Paired axial CT (left) and PSMA PET (right), 68Ga-PSMA tracer. PET matrix 200×200, 4.1 mm in-plane voxel size.
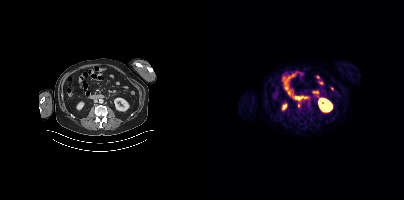
Coordinates are pixels of the whole 404×200 image, on the PET (right) panel. Small PSMA-avid focus (2 to 4 PET voxels across) near (center x, center y): (299, 105).